Technique: Left: CT. Right: PSMA PET, same axial level, 68Ga-PSMA tracer. slice position z = -876 mm.
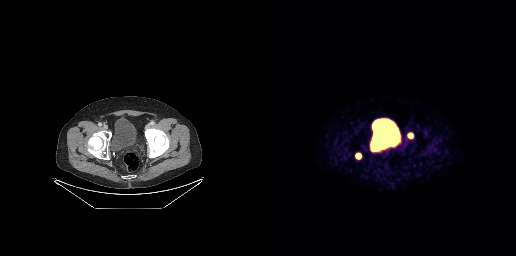
Findings: Coordinates are pixels of the whole 516×256 image, on the PET (right) panel. PSMA-avid tumor lesion bounding boxes (x0, y0)-(x1, y1): (356, 153)-(360, 158) | (408, 133)-(412, 137).